- Left: CT. Right: PSMA PET, same axial level, 68Ga tracer
- PET matrix 256×256, 2.7 mm in-plane voxel size
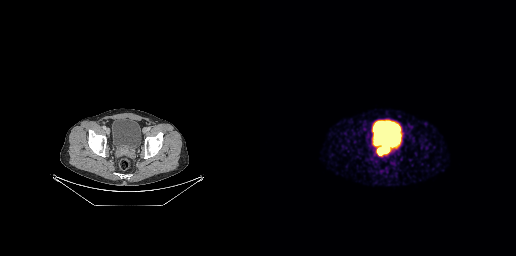
Findings: Coordinates are pixels of the whole 516×256 image, on the PET (right) panel. (showing 1 of 3 foci) PSMA-avid tumor lesion bounding box (x0,y0,x1,y1): [376,146,388,154].